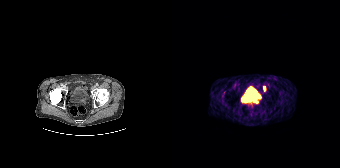
{"modality":"PSMA PET/CT","view":"axial","tracer":"68Ga-PSMA","image_size":[340,168],"boxes_on":"pet_panel","coord_format":"x0,y0,x1,y1","lesion_bboxes":[],"small_foci_centers":[[264,87],[255,100]]}